Two-panel axial: CT | PSMA PET, 68Ga tracer. Acquired on Siemens Biograph mCT Flow 20. PET matrix 200×200, 4.1 mm in-plane voxel size.
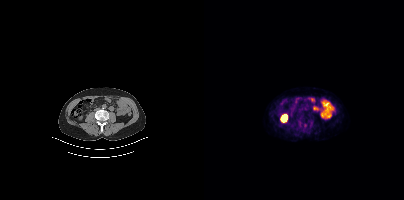
No tumor lesions annotated on this slice.